Technique: Paired axial CT (left) and PSMA PET (right), 18F-PSMA tracer. acquired on Siemens Biograph mCT Flow 20. slice 109 of 401. PET matrix 200×200, 4.1 mm in-plane voxel size.
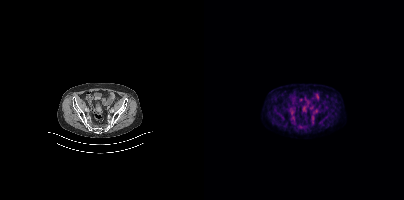
Findings: No PSMA-avid tumor lesions on this slice.